Paired axial CT (left) and PSMA PET (right), 18F-PSMA tracer. Slice position z = -1180 mm.
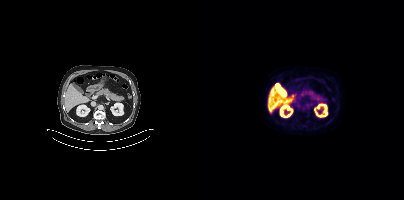
No PSMA-avid tumor lesions on this slice.